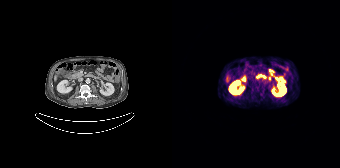
Findings: Negative for PSMA-avid disease on this slice.
Technique: Two-panel axial: CT | PSMA PET, 68Ga-PSMA tracer. acquired on Siemens Biograph 64-4R TruePoint.